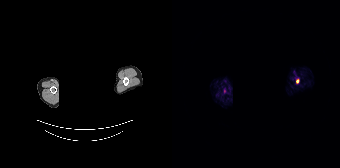
{"modality":"PSMA PET/CT","view":"axial","tracer":"68Ga","image_size":[340,168],"boxes_on":"pet_panel","coord_format":"x0,y0,x1,y1","redaction":"facial region redacted","lesion_bboxes":[[296,79,299,83]]}